- Left: CT. Right: PSMA PET, same axial level, 18F tracer
- PET matrix 200×200, 4.1 mm in-plane voxel size
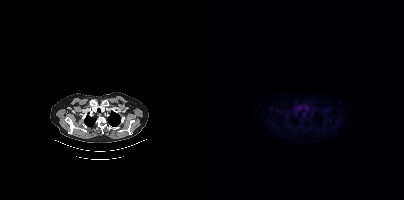
Findings: No tumor lesions annotated on this slice.